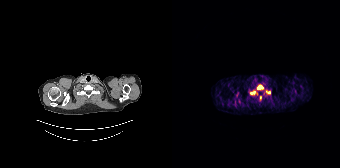
Findings: Coordinates are pixels of the whole 340×168 image, on the PET (right) panel. PSMA-avid tumor lesion bounding boxes (x0, y0)-(x1, y1): (257, 85)-(263, 89) | (250, 91)-(255, 94) | (266, 91)-(270, 93). Small PSMA-avid focus (2 to 4 PET voxels across) near (center x, center y): (260, 97).
Technique: Left: CT. Right: PSMA PET, same axial level, 68Ga-PSMA tracer. PET matrix 168×168, 4.1 mm in-plane voxel size.